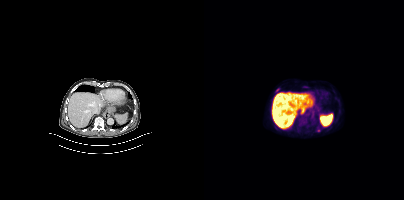
Coordinates are pixels of the whole 404×200 image, on the PET (right) panel. Small PSMA-avid focus (2 to 4 PET voxels across) near (center x, center y): (318, 130).